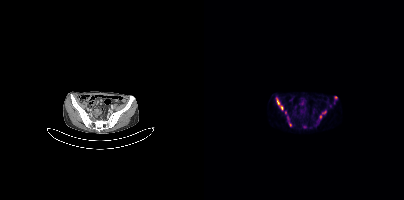
Coordinates are pixels of the whole 404×200 image, on the PET (right) panel. PSMA-avid tumor lesion bounding boxes (x0, y0)-(x1, y1): (276, 98)-(283, 110) | (319, 110)-(326, 118). Small PSMA-avid foci (2 to 4 PET voxels across) near (center x, center y): (336, 97) | (285, 112) | (304, 126).